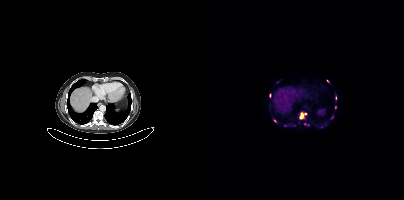
Two-panel axial: CT | PSMA PET, 68Ga-PSMA tracer. Coordinates are pixels of the whole 404×200 image, on the PET (right) panel. (showing 6 of 10 foci) PSMA-avid tumor lesion bounding box (x1, y1, x2, y2): x1=300 y1=112 x2=306 y2=118. Small PSMA-avid foci (2 to 4 PET voxels across) near (center x, center y): (328, 81) / (335, 107) / (274, 120) / (304, 123) / (293, 125).